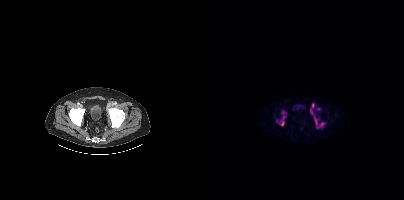
Coordinates are pixels of the whole 404×200 image, on the PET (right) panel. (showing 4 of 7 foci) PSMA-avid tumor lesion bounding boxes (x0, y0)-(x1, y1): (314, 115)-(324, 128); (281, 121)-(284, 125). Small PSMA-avid foci (2 to 4 PET voxels across) near (center x, center y): (311, 111); (283, 117).